Paired axial CT (left) and PSMA PET (right), [18F]PSMA-1007 tracer.
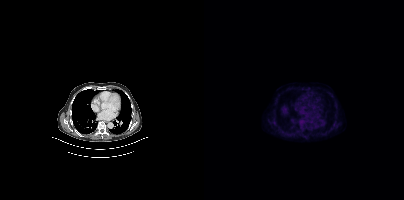
No PSMA-avid tumor lesions on this slice.